Two-panel axial: CT | PSMA PET, 18F-PSMA tracer. PET matrix 256×256, 2.7 mm in-plane voxel size.
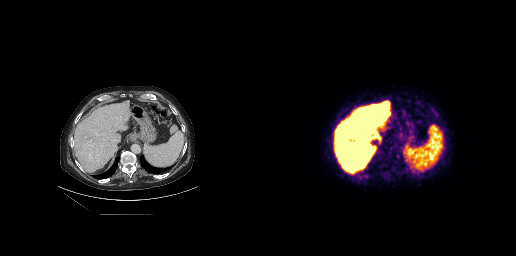
Coordinates are pixels of the whole 516×256 image, on the PET (right) panel. PSMA-avid tumor lesion bounding boxes (partial; 1 more focus not listed):
| # | x0 | y0 | x1 | y1 |
|---|---|---|---|---|
| 1 | 335 | 117 | 340 | 123 |
| 2 | 383 | 163 | 387 | 165 |
Small PSMA-avid focus (2 to 4 PET voxels across) near (center x, center y): (390, 155).